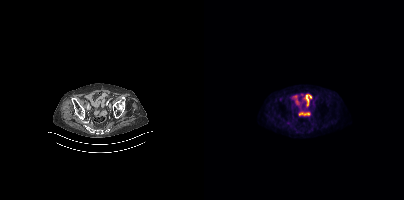
- Paired axial CT (left) and PSMA PET (right), 18F tracer
- slice 67 of 373
- PET matrix 200×200, 4.1 mm in-plane voxel size
Findings: This slice has no annotated PSMA-avid lesion.